- Left: CT. Right: PSMA PET, same axial level, 18F tracer
- slice position z = -1312 mm
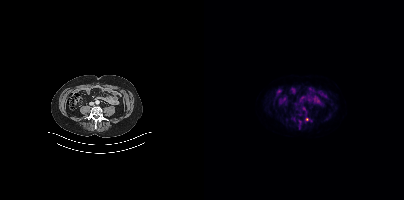
Findings: Only PSMA-avid lesion pieces thinner than 2 PET voxels on this slice (not listed).